- Paired axial CT (left) and PSMA PET (right), 18F-PSMA tracer
- slice 86 of 395
- PET matrix 200×200, 4.1 mm in-plane voxel size
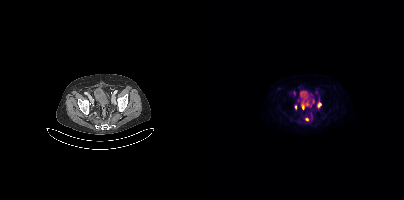
Findings: Coordinates are pixels of the whole 404×200 image, on the PET (right) panel. (showing 5 of 6 foci) PSMA-avid tumor lesion bounding boxes (x0, y0)-(x1, y1): (317, 102)-(321, 107); (301, 102)-(303, 109); (295, 105)-(296, 109); (312, 99)-(314, 103). Small PSMA-avid focus (2 to 4 PET voxels across) near (center x, center y): (306, 119).